Paired axial CT (left) and PSMA PET (right), 18F tracer. Acquired on Siemens Biograph mCT Flow 20. Slice 41 of 413. PET matrix 200×200, 4.1 mm in-plane voxel size.
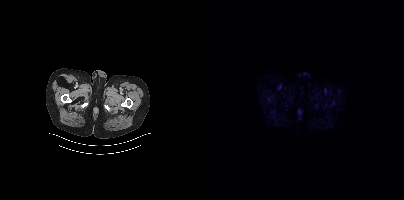
This slice has no annotated PSMA-avid lesion.